Left: CT. Right: PSMA PET, same axial level, [18F]PSMA-1007 tracer. Slice position z = -1580 mm. PET matrix 200×200, 4.1 mm in-plane voxel size.
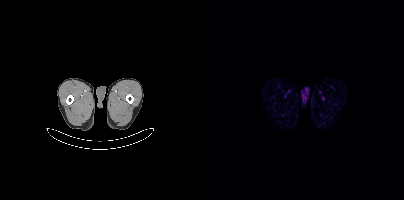
This slice has no annotated PSMA-avid lesion.